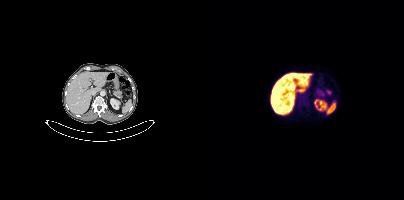
{"image_size":[404,200],"boxes_on":"pet_panel","coord_format":"x0,y0,x1,y1","psma_avid_lesions":false,"modality":"PSMA PET/CT","view":"axial","tracer":"18F"}